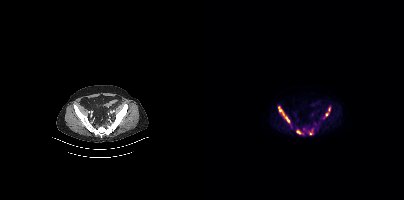
Technique: Two-panel axial: CT | PSMA PET, 18F tracer. acquired on Siemens Biograph mCT Flow 20. slice 72 of 367.
Findings: Coordinates are pixels of the whole 404×200 image, on the PET (right) panel. (showing 4 of 5 foci) PSMA-avid tumor lesion bounding boxes (x0, y0)-(x1, y1): (278, 106)-(289, 122); (325, 107)-(330, 116). Small PSMA-avid foci (2 to 4 PET voxels across) near (center x, center y): (298, 131); (310, 133).